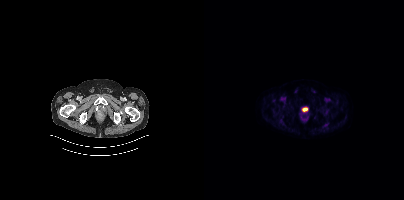
Negative for PSMA-avid disease on this slice.
modality: PSMA PET/CT | tracer: 18F-PSMA | view: axial